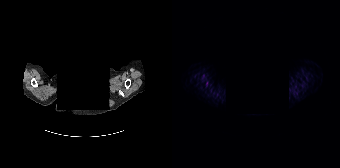
Technique: Left: CT. Right: PSMA PET, same axial level, 68Ga-PSMA tracer. acquired on Siemens Biograph 64-4R TruePoint.
Note: Any black rectangle over the head is a privacy mask, not anatomy.
Findings: No tumor lesions annotated on this slice.